Two-panel axial: CT | PSMA PET, 18F-PSMA tracer. PET matrix 200×200, 4.1 mm in-plane voxel size. The face region was removed for patient privacy by blanking a rectangle over the head.
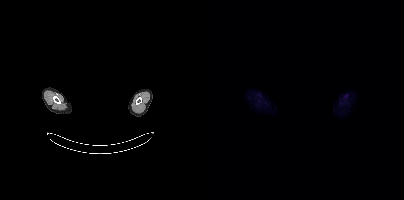
This slice has no annotated PSMA-avid lesion.